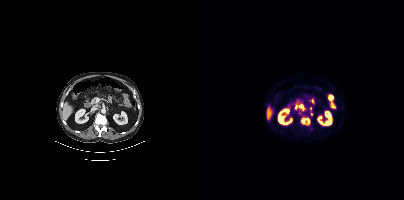
Technique: Paired axial CT (left) and PSMA PET (right), 18F tracer. acquired on Siemens Biograph mCT Flow 20. slice 204 of 417. PET matrix 200×200, 4.1 mm in-plane voxel size.
Findings: Coordinates are pixels of the whole 404×200 image, on the PET (right) panel. (showing 3 of 5 foci) PSMA-avid tumor lesion bounding boxes (x0, y0)-(x1, y1): (302, 118)-(304, 123) / (299, 105)-(303, 109). Small PSMA-avid focus (2 to 4 PET voxels across) near (center x, center y): (308, 120).